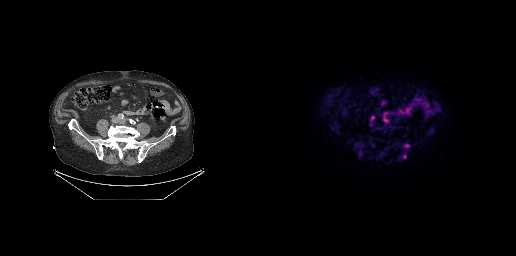
Paired axial CT (left) and PSMA PET (right), 18F-PSMA tracer. PET matrix 256×256, 2.7 mm in-plane voxel size.
Coordinates are pixels of the whole 516×256 image, on the PET (right) panel. PSMA-avid tumor lesion bounding boxes:
| # | x0 | y0 | x1 | y1 |
|---|---|---|---|---|
| 1 | 404 | 144 | 409 | 147 |
| 2 | 403 | 154 | 406 | 158 |